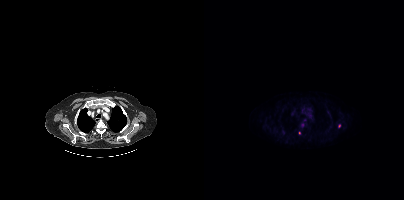
Only PSMA-avid lesion pieces thinner than 2 PET voxels on this slice (not listed).